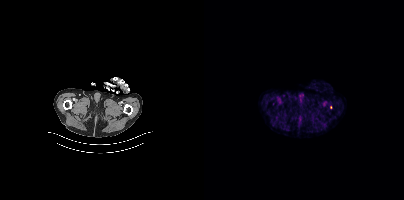
Coordinates are pixels of the whole 404×200 image, on the PET (right) panel. Small PSMA-avid focus (2 to 4 PET voxels across) near (center x, center y): (330, 107).